Technique: Left: CT. Right: PSMA PET, same axial level, 18F tracer. acquired on Siemens Biograph mCT Flow 20. slice 38 of 452.
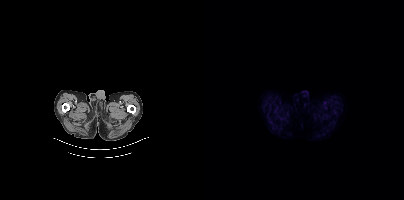
Findings: No PSMA-avid tumor lesions on this slice.